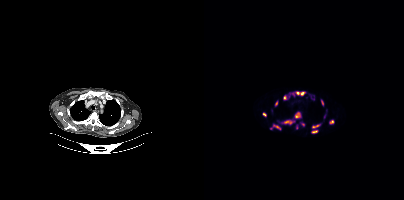
Coordinates are pixels of the whole 404×200 image, on the PET (right) panel. (showing 13 of 16 foci) PSMA-avid tumor lesion bounding boxes (x1, y1, x2, y2): x1=283 y1=120 x2=294 y2=124; x1=295 y1=112 x2=300 y2=118; x1=296 y1=91 x2=305 y2=95; x1=270 y1=124 x2=280 y2=129; x1=311 y1=130 x2=317 y2=133; x1=312 y1=124 x2=320 y2=128; x1=329 y1=120 x2=334 y2=123; x1=283 y1=95 x2=287 y2=99; x1=263 y1=112 x2=266 y2=116; x1=321 y1=100 x2=323 y2=105; x1=275 y1=101 x2=277 y2=105. Small PSMA-avid foci (2 to 4 PET voxels across) near (center x, center y): (303, 124); (296, 127).